Technique: Left: CT. Right: PSMA PET, same axial level, 18F tracer. PET matrix 168×168, 4.1 mm in-plane voxel size.
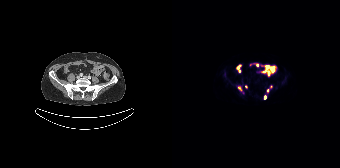
Findings: Coordinates are pixels of the whole 340×168 image, on the PET (right) panel. (showing 5 of 6 foci) PSMA-avid tumor lesion bounding boxes (x0, y0)-(x1, y1): (263, 95)-(266, 99) / (238, 86)-(241, 90). Small PSMA-avid foci (2 to 4 PET voxels across) near (center x, center y): (246, 86) / (267, 90) / (271, 87).